modality: PSMA PET/CT | tracer: 18F-PSMA | view: axial | PET matrix: 200×200
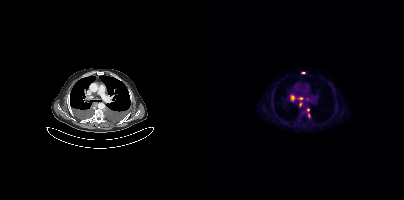
Coordinates are pixels of the whole 404×200 image, on the PET (right) panel. PSMA-avid tumor lesion bounding boxes (x0, y0)-(x1, y1): (290, 95)-(295, 100) / (306, 108)-(309, 116). Small PSMA-avid foci (2 to 4 PET voxels across) near (center x, center y): (300, 98) / (300, 104) / (303, 72).